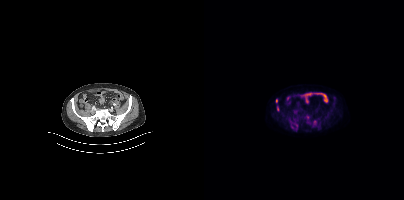
Findings: Coordinates are pixels of the whole 404×200 image, on the PET (right) panel. PSMA-avid tumor lesion bounding boxes (x0,y0,x1,y1): [306,115,309,119] [314,120,316,124]. Small PSMA-avid foci (2 to 4 PET voxels across) near (center x, center y): (276, 100) (277, 108) (295, 111) (296, 125) (308, 122).
Technique: Two-panel axial: CT | PSMA PET, 18F-PSMA tracer. acquired on Siemens Biograph mCT Flow 20. slice 120 of 413.